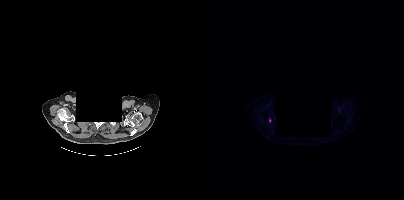
Coordinates are pixels of the whole 404×200 image, on the PET (right) panel. Small PSMA-avid focus (2 to 4 PET voxels across) near (center x, center y): (269, 120).
modality: PSMA PET/CT | tracer: [18F]PSMA-1007 | view: axial | PET matrix: 200×200 | redaction: head region blanked (face removed)